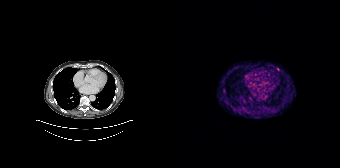
Left: CT. Right: PSMA PET, same axial level, 68Ga-PSMA tracer. Slice position z = -908 mm. No tumor lesions annotated on this slice.